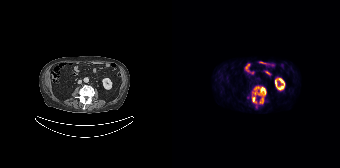
Technique: Paired axial CT (left) and PSMA PET (right), [18F]PSMA-1007 tracer. PET matrix 168×168, 4.1 mm in-plane voxel size.
Findings: Coordinates are pixels of the whole 340×168 image, on the PET (right) panel. PSMA-avid tumor lesion bounding boxes (x1, y1, x2, y2): x1=252 y1=86 x2=266 y2=103 | x1=252 y1=97 x2=256 y2=103.